Technique: Two-panel axial: CT | PSMA PET, 68Ga-PSMA tracer. acquired on Siemens Biograph mCT Flow 20.
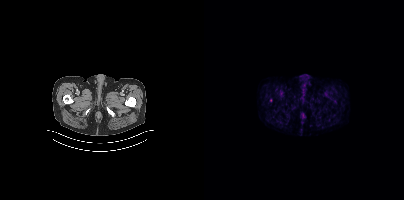
Findings: Coordinates are pixels of the whole 404×200 image, on the PET (right) panel. Small PSMA-avid focus (2 to 4 PET voxels across) near (center x, center y): (270, 100).